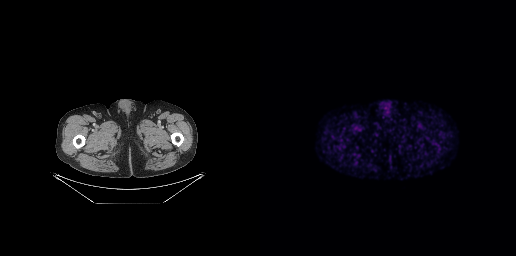
{"image_size":[516,256],"boxes_on":"pet_panel","coord_format":"x0,y0,x1,y1","psma_avid_lesions":false,"modality":"PSMA PET/CT","view":"axial","tracer":"[18F]PSMA-1007"}